Technique: Two-panel axial: CT | PSMA PET, 68Ga-PSMA tracer. acquired on Siemens Biograph 64-4R TruePoint.
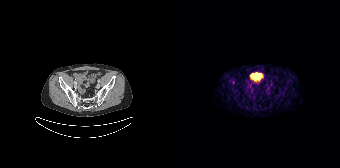
Findings: Only PSMA-avid lesion pieces thinner than 2 PET voxels on this slice (not listed).